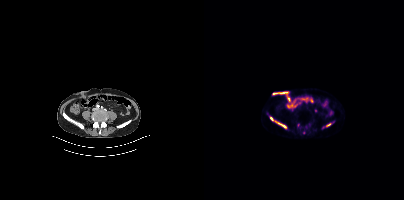
Coordinates are pixels of the whole 404×200 image, on the PET (right) panel. PSMA-avid tumor lesion bounding boxes (x1, y1, x2, y2): x1=270 y1=117 x2=286 y2=128 | x1=326 y1=123 x2=330 y2=126.